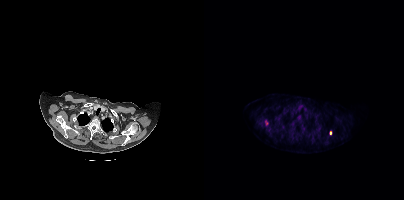
- Left: CT. Right: PSMA PET, same axial level, [18F]PSMA-1007 tracer
- acquired on Siemens Biograph mCT Flow 20
- slice position z = -406 mm
Findings: Coordinates are pixels of the whole 404×200 image, on the PET (right) panel. (showing 1 of 2 foci) Small PSMA-avid focus (2 to 4 PET voxels across) near (center x, center y): (330, 132).